Technique: Paired axial CT (left) and PSMA PET (right), 68Ga tracer. PET matrix 168×168, 4.1 mm in-plane voxel size.
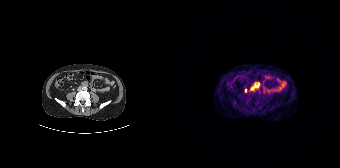
Findings: Coordinates are pixels of the whole 340×168 image, on the PET (right) panel. PSMA-avid tumor lesion bounding box (x1, y1, x2, y2): x1=250 y1=82 x2=259 y2=90. Small PSMA-avid focus (2 to 4 PET voxels across) near (center x, center y): (245, 90).